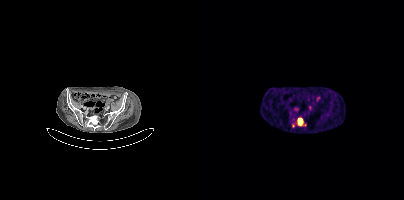
Coordinates are pixels of the whole 404×200 image, on the PET (right) panel. (showing 2 of 3 foci) PSMA-avid tumor lesion bounding box (x0,y0,x1,y1): [298,118,305,125]. Small PSMA-avid focus (2 to 4 PET voxels across) near (center x, center y): (309, 107).